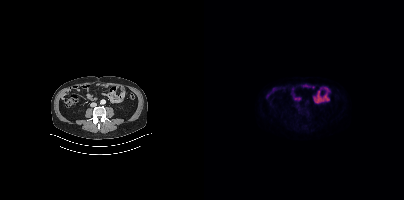
- Left: CT. Right: PSMA PET, same axial level, [18F]PSMA-1007 tracer
Findings: Negative for PSMA-avid disease on this slice.